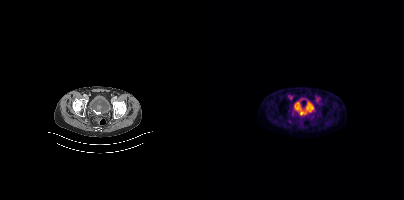
Technique: Left: CT. Right: PSMA PET, same axial level, 18F-PSMA tracer. acquired on Siemens Biograph mCT Flow 20. slice position z = -758 mm.
Findings: Coordinates are pixels of the whole 404×200 image, on the PET (right) panel. PSMA-avid tumor lesion bounding box (x0, y0)-(x1, y1): (299, 106)-(307, 114).